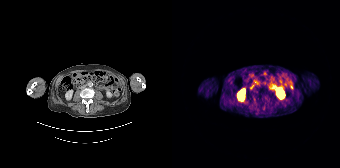
Technique: Left: CT. Right: PSMA PET, same axial level, [68Ga]Ga-PSMA-11 tracer. acquired on Siemens Biograph 64-4R TruePoint. slice 68 of 165. PET matrix 168×168, 4.1 mm in-plane voxel size.
Findings: This slice has no annotated PSMA-avid lesion.